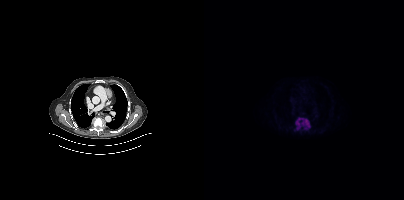
Coordinates are pixels of the whole 404×200 image, on the PET (right) panel. PSMA-avid tumor lesion bounding box (x0, y0)-(x1, y1): (295, 119)-(309, 130).